Technique: Left: CT. Right: PSMA PET, same axial level, 18F tracer. PET matrix 200×200, 4.1 mm in-plane voxel size.
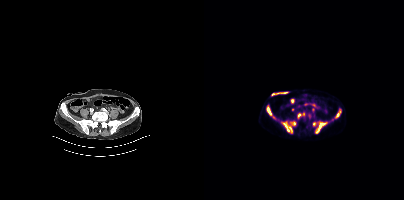
Findings: Coordinates are pixels of the whole 404×200 image, on the PET (right) panel. PSMA-avid tumor lesion bounding boxes (x0,y0,x1,y1): [281,121,296,133] [316,121,327,133] [266,105,274,118] [335,111,340,118] [298,113,301,118]. Small PSMA-avid foci (2 to 4 PET voxels across) near (center x, center y): (314, 123) (303, 114).